Technique: Two-panel axial: CT | PSMA PET, 18F-PSMA tracer. PET matrix 256×256, 2.7 mm in-plane voxel size.
Note: De-identified by setting a box covering the face to black before release.
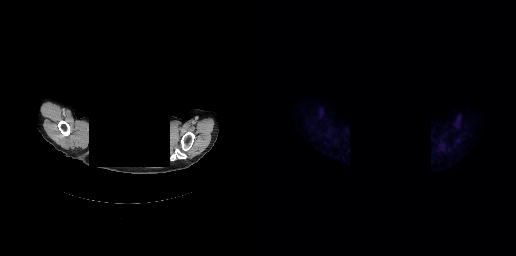
Findings: No tumor lesions annotated on this slice.